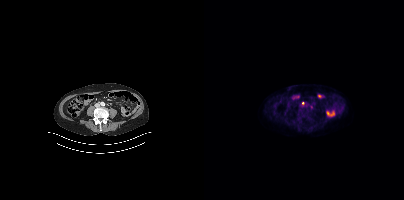
Coordinates are pixels of the whole 404×200 image, on the PET (right) panel. Small PSMA-avid focus (2 to 4 PET voxels across) near (center x, center y): (303, 103). Two-panel axial: CT | PSMA PET, 18F tracer.